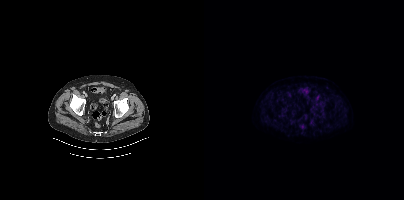
Technique: Two-panel axial: CT | PSMA PET, 18F-PSMA tracer. slice 107 of 464. PET matrix 200×200, 4.1 mm in-plane voxel size.
Findings: Coordinates are pixels of the whole 404×200 image, on the PET (right) panel. PSMA-avid tumor lesion bounding boxes (x1, y1, x2, y2): x1=316 y1=102 x2=322 y2=107; x1=320 y1=109 x2=324 y2=115.